- Paired axial CT (left) and PSMA PET (right), [68Ga]Ga-PSMA-11 tracer
- PET matrix 256×256, 2.7 mm in-plane voxel size
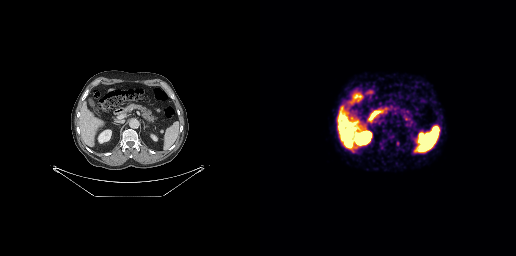
Findings: Coordinates are pixels of the whole 516×256 image, on the PET (right) panel. PSMA-avid tumor lesion bounding box (x0, y0)-(x1, y1): (419, 132)-(424, 136).